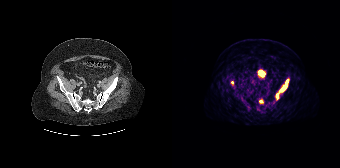
Paired axial CT (left) and PSMA PET (right), [68Ga]Ga-PSMA-11 tracer. Slice 74 of 195. PET matrix 168×168, 4.1 mm in-plane voxel size. Coordinates are pixels of the whole 340×168 image, on the PET (right) panel. PSMA-avid tumor lesion bounding box (x0,y0,x1,y1): [276,79,288,99]. Small PSMA-avid foci (2 to 4 PET voxels across) near (center x, center y): (260, 101), (232, 82).